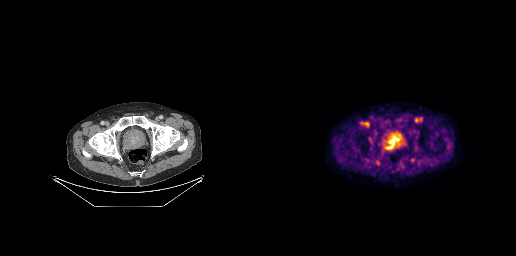
Technique: Left: CT. Right: PSMA PET, same axial level, [18F]PSMA-1007 tracer.
Findings: Coordinates are pixels of the whole 516×256 image, on the PET (right) panel. Small PSMA-avid focus (2 to 4 PET voxels across) near (center x, center y): (392, 142).